- Two-panel axial: CT | PSMA PET, 18F tracer
- slice position z = -286 mm
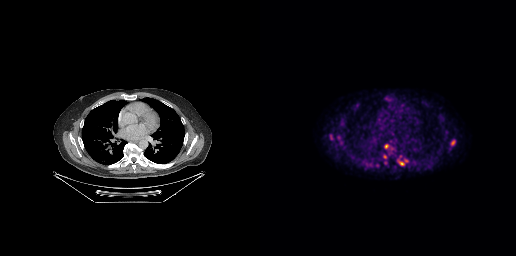
Findings: Coordinates are pixels of the whole 516×256 image, on the PET (right) panel. (showing 4 of 5 foci) PSMA-avid tumor lesion bounding boxes (x0, y0)-(x1, y1): (451, 140)-(455, 145) / (399, 162)-(404, 165). Small PSMA-avid foci (2 to 4 PET voxels across) near (center x, center y): (386, 146) / (406, 160).